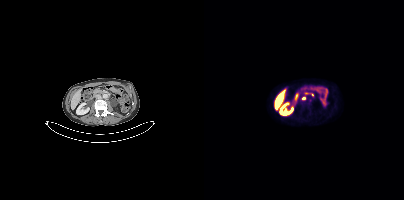
Coordinates are pixels of the whole 404×200 image, on the PET (right) panel. Small PSMA-avid focus (2 to 4 PET voxels across) near (center x, center y): (303, 98).